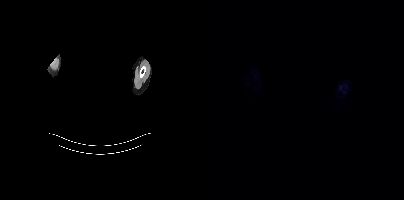
No tumor lesions annotated on this slice.
modality: PSMA PET/CT | tracer: 18F | view: axial | de-identification: head region blanked (face removed)